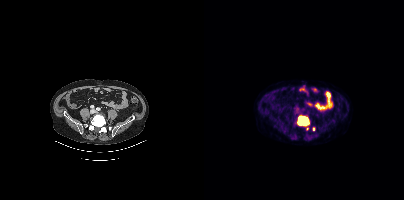
{"modality":"PSMA PET/CT","view":"axial","tracer":"[18F]PSMA-1007","image_size":[404,200],"boxes_on":"pet_panel","coord_format":"x0,y0,x1,y1","lesion_bboxes":[[297,115,309,125]],"small_foci_centers":[[313,129],[307,128]]}